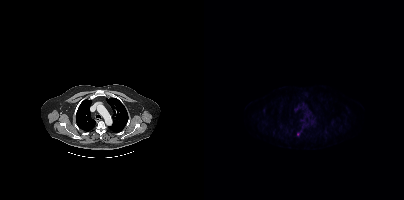
Findings: Coordinates are pixels of the whole 404×200 image, on the PET (right) panel. Small PSMA-avid focus (2 to 4 PET voxels across) near (center x, center y): (298, 134).
- Paired axial CT (left) and PSMA PET (right), [18F]PSMA-1007 tracer
- slice 316 of 417
- PET matrix 200×200, 4.1 mm in-plane voxel size